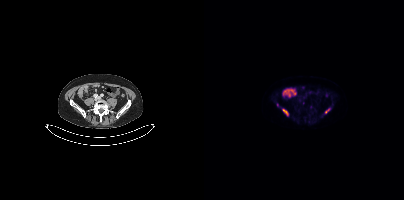
Findings: Coordinates are pixels of the whole 404×200 image, on the PET (right) panel. PSMA-avid tumor lesion bounding boxes (x0,y0,x1,y1): [325,108,330,113], [283,109,287,114].
Technique: Two-panel axial: CT | PSMA PET, 18F-PSMA tracer.